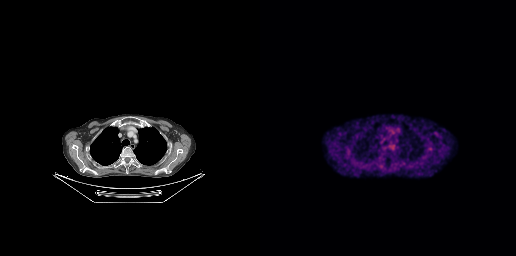
{"modality":"PSMA PET/CT","view":"axial","tracer":"[18F]PSMA-1007","image_size":[516,256],"boxes_on":"pet_panel","coord_format":"x0,y0,x1,y1","psma_avid_lesions":false}